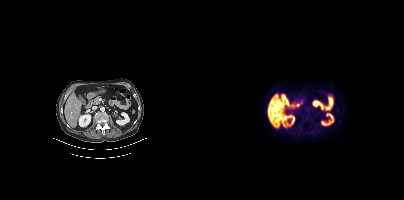
Paired axial CT (left) and PSMA PET (right), [18F]PSMA-1007 tracer. PET matrix 200×200, 4.1 mm in-plane voxel size. Negative for PSMA-avid disease on this slice.